Two-panel axial: CT | PSMA PET, 18F tracer. Acquired on Siemens Biograph mCT Flow 20. PET matrix 200×200, 4.1 mm in-plane voxel size.
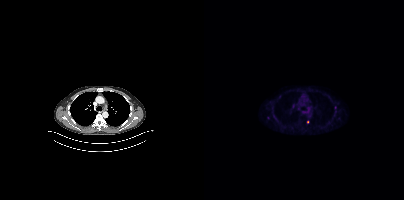
Coordinates are pixels of the whole 404×200 image, on the PET (right) panel. (showing 2 of 3 foci) Small PSMA-avid foci (2 to 4 PET voxels across) near (center x, center y): (335, 107); (307, 121).